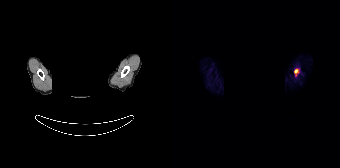
- Left: CT. Right: PSMA PET, same axial level, 68Ga-PSMA tracer
- head region blanked for anonymization (face removed)
Findings: Coordinates are pixels of the whole 340×168 image, on the PET (right) panel. Small PSMA-avid focus (2 to 4 PET voxels across) near (center x, center y): (295, 70).